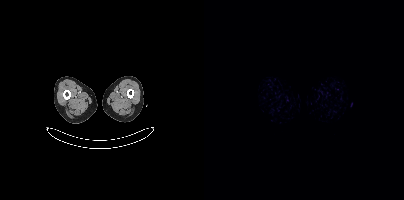
Negative for PSMA-avid disease on this slice.